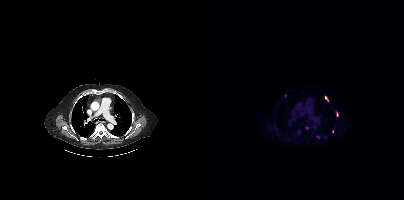
Coordinates are pixels of the whole 404×200 image, on the PET (right) panel. (showing 1 of 2 foci) Small PSMA-avid focus (2 to 4 PET voxels across) near (center x, center y): (307, 127).